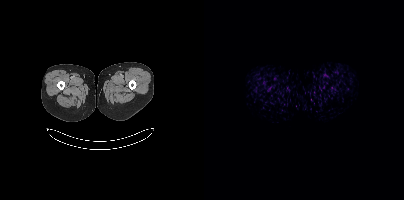
- Left: CT. Right: PSMA PET, same axial level, 18F-PSMA tracer
- acquired on Siemens Biograph mCT Flow 20
- slice position z = -877 mm
Findings: This slice has no annotated PSMA-avid lesion.